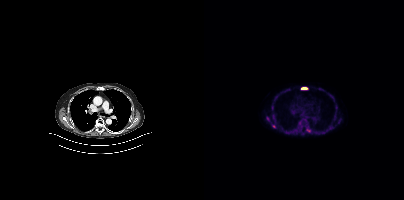
Two-panel axial: CT | PSMA PET, 18F-PSMA tracer. Acquired on Siemens Biograph mCT Flow 20. PET matrix 200×200, 4.1 mm in-plane voxel size. Coordinates are pixels of the whole 404×200 image, on the PET (right) panel. PSMA-avid tumor lesion bounding boxes (x0, y0)-(x1, y1): (272, 114)-(275, 119) | (301, 87)-(307, 89). Small PSMA-avid foci (2 to 4 PET voxels across) near (center x, center y): (274, 126) | (299, 123) | (308, 130) | (267, 118).